modality: PSMA PET/CT | tracer: [18F]PSMA-1007 | view: axial
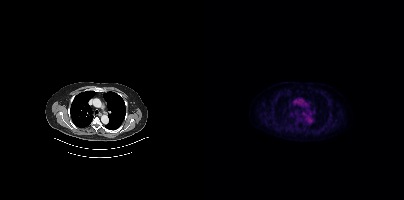
No PSMA-avid tumor lesions on this slice.